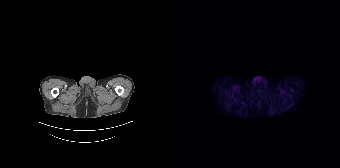
Left: CT. Right: PSMA PET, same axial level, 68Ga tracer. Acquired on Siemens Biograph 64-4R TruePoint. No PSMA-avid tumor lesions on this slice.